Two-panel axial: CT | PSMA PET, 18F tracer. Slice position z = -1038 mm.
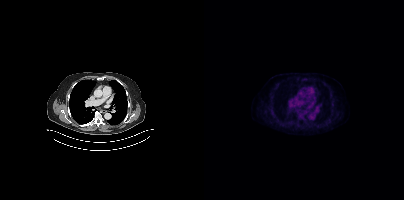
This slice has no annotated PSMA-avid lesion.